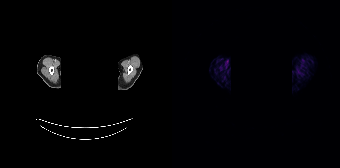
de-identification: head region blacked out before release | modality: PSMA PET/CT | tracer: [68Ga]Ga-PSMA-11 | view: axial | PET matrix: 168×168
No PSMA-avid tumor lesions on this slice.